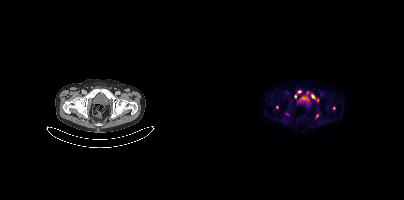
Coordinates are pixels of the whole 404×200 image, on the PET (right) panel. PSMA-avid tumor lesion bounding box (x1, y1, x2, y2): x1=311 y1=94 x2=318 y2=101. Small PSMA-avid foci (2 to 4 PET voxels across) near (center x, center y): (277, 107) | (334, 108) | (299, 91) | (317, 116) | (295, 96) | (287, 113).
modality: PSMA PET/CT | tracer: 18F | view: axial | PET matrix: 200×200